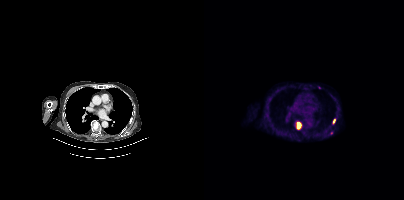
modality: PSMA PET/CT | tracer: 18F-PSMA | view: axial
Coordinates are pixels of the whole 404×200 image, on the PET (right) panel. PSMA-avid tumor lesion bounding boxes (x1, y1, x2, y2): x1=296 y1=122 x2=301 y2=129 | x1=332 y1=118 x2=335 y2=124. Small PSMA-avid focus (2 to 4 PET voxels across) near (center x, center y): (331, 132).